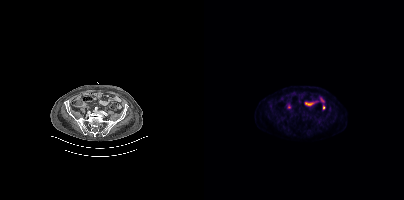
Technique: Left: CT. Right: PSMA PET, same axial level, 18F tracer. acquired on Siemens Biograph mCT Flow 20. PET matrix 200×200, 4.1 mm in-plane voxel size.
Findings: This slice has no annotated PSMA-avid lesion.